Technique: Paired axial CT (left) and PSMA PET (right), 68Ga-PSMA tracer. slice position z = -1382 mm.
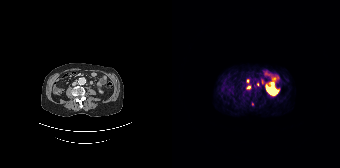
Findings: Coordinates are pixels of the whole 340×168 image, on the PET (right) panel. (showing 3 of 4 foci) PSMA-avid tumor lesion bounding box (x0, y0)-(x1, y1): (246, 85)-(250, 89). Small PSMA-avid foci (2 to 4 PET voxels across) near (center x, center y): (248, 80) / (257, 84).